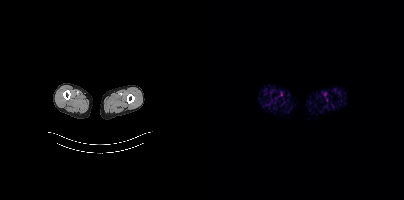
Left: CT. Right: PSMA PET, same axial level, 18F-PSMA tracer. Acquired on Siemens Biograph mCT Flow 20. Slice 8 of 427. PET matrix 200×200, 4.1 mm in-plane voxel size. Negative for PSMA-avid disease on this slice.